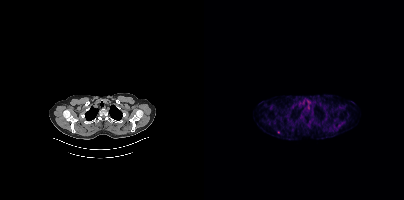
Technique: Two-panel axial: CT | PSMA PET, 68Ga-PSMA tracer. slice position z = -507 mm.
Findings: Only PSMA-avid lesion pieces thinner than 2 PET voxels on this slice (not listed).